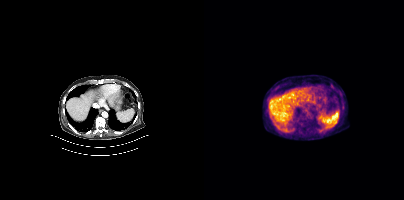
{"modality":"PSMA PET/CT","view":"axial","tracer":"[18F]PSMA-1007","image_size":[404,200],"boxes_on":"pet_panel","coord_format":"x0,y0,x1,y1","psma_avid_lesions":false}